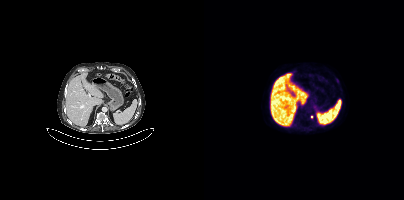
Coordinates are pixels of the whole 404×200 image, on the PET (right) panel. Small PSMA-avid focus (2 to 4 PET voxels across) near (center x, center y): (311, 117). Paired axial CT (left) and PSMA PET (right), 18F tracer. Slice position z = 234 mm. PET matrix 200×200, 4.1 mm in-plane voxel size.